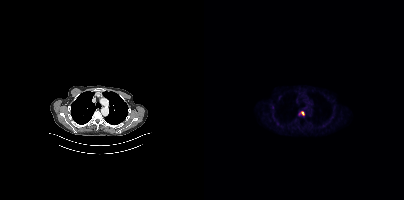
{"modality":"PSMA PET/CT","view":"axial","tracer":"18F-PSMA","image_size":[404,200],"boxes_on":"pet_panel","coord_format":"x0,y0,x1,y1","lesion_bboxes":[[301,111,304,115]]}